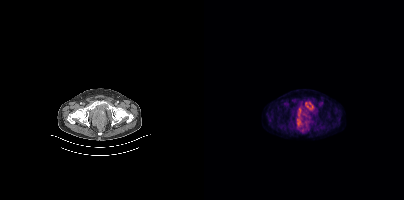
No tumor lesions annotated on this slice.
modality: PSMA PET/CT | tracer: 18F | view: axial | PET matrix: 200×200